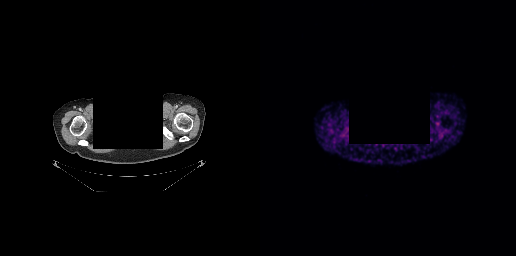
An anonymization step blacked out a rectangle over the head in this scan. Two-panel axial: CT | PSMA PET, 68Ga-PSMA tracer. This slice has no annotated PSMA-avid lesion.